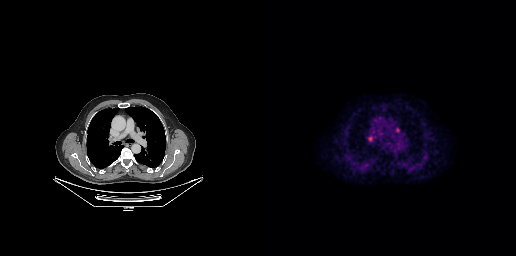
{"image_size":[516,256],"boxes_on":"pet_panel","coord_format":"x0,y0,x1,y1","lesion_bboxes":[[367,136,374,142],[395,128,400,132]],"modality":"PSMA PET/CT","view":"axial","tracer":"18F-PSMA"}